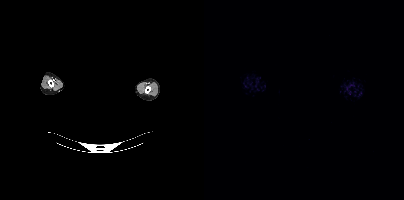
Head region blanked for anonymization (face removed).
Negative for PSMA-avid disease on this slice.